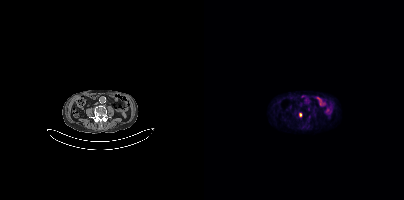
- Two-panel axial: CT | PSMA PET, [18F]PSMA-1007 tracer
- acquired on Siemens Biograph mCT Flow 20
Findings: Coordinates are pixels of the whole 404×200 image, on the PET (right) panel. Small PSMA-avid foci (2 to 4 PET voxels across) near (center x, center y): (300, 114) (308, 109).